- Left: CT. Right: PSMA PET, same axial level, [18F]PSMA-1007 tracer
- acquired on Siemens Biograph mCT Flow 20
- PET matrix 200×200, 4.1 mm in-plane voxel size
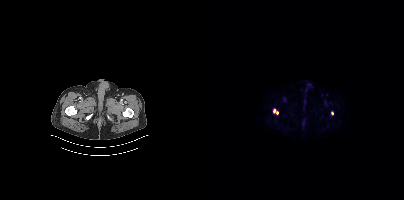
Findings: Coordinates are pixels of the whole 404×200 image, on the PET (right) panel. PSMA-avid tumor lesion bounding boxes (x0,y0,x1,y1): [273,109,278,114]; [331,111,333,115].